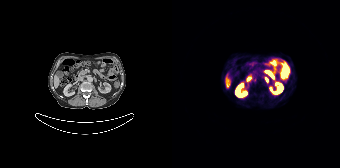
Technique: Left: CT. Right: PSMA PET, same axial level, 68Ga tracer. PET matrix 168×168, 4.1 mm in-plane voxel size.
Findings: Coordinates are pixels of the whole 340×168 image, on the PET (right) panel. PSMA-avid tumor lesion bounding box (x0,y0,x1,y1): [265,77,268,82].